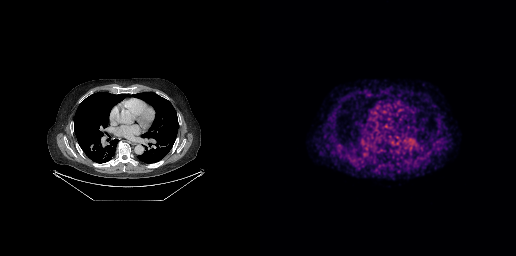
Left: CT. Right: PSMA PET, same axial level, 68Ga-PSMA tracer. Acquired on GE Discovery 690. Slice position z = -457 mm. No tumor lesions annotated on this slice.